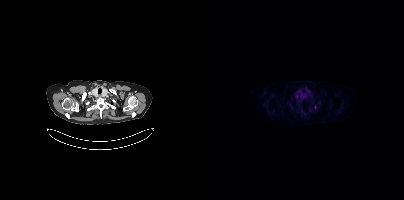
Findings: Coordinates are pixels of the whole 404×200 image, on the PET (right) panel. Small PSMA-avid focus (2 to 4 PET voxels across) near (center x, center y): (315, 107).
- Left: CT. Right: PSMA PET, same axial level, 18F tracer
- acquired on Siemens Biograph mCT Flow 20
- slice position z = 440 mm